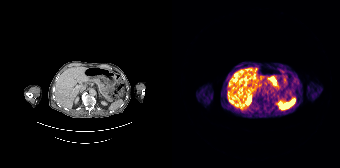
No PSMA-avid tumor lesions on this slice.